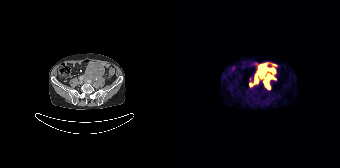
Technique: Left: CT. Right: PSMA PET, same axial level, 68Ga-PSMA tracer. slice 53 of 165. PET matrix 168×168, 4.1 mm in-plane voxel size.
Findings: Coordinates are pixels of the whole 340×168 image, on the PET (right) panel. (showing 4 of 5 foci) PSMA-avid tumor lesion bounding boxes (x0, y0)-(x1, y1): (258, 64)-(275, 80); (254, 73)-(257, 82); (265, 83)-(269, 88). Small PSMA-avid focus (2 to 4 PET voxels across) near (center x, center y): (250, 84).